Left: CT. Right: PSMA PET, same axial level, 18F-PSMA tracer. Acquired on Siemens Biograph mCT Flow 20.
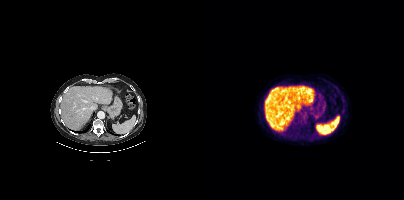
No tumor lesions annotated on this slice.